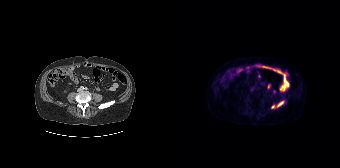
Findings: Coordinates are pixels of the whole 340×168 image, on the PET (right) panel. PSMA-avid tumor lesion bounding box (x0, y0)-(x1, y1): (277, 101)-(283, 106). Small PSMA-avid focus (2 to 4 PET voxels across) near (center x, center y): (273, 107).
Technique: Two-panel axial: CT | PSMA PET, 18F-PSMA tracer. PET matrix 168×168, 4.1 mm in-plane voxel size.